- Two-panel axial: CT | PSMA PET, 18F tracer
- acquired on Siemens Biograph mCT Flow 20
- slice 56 of 413
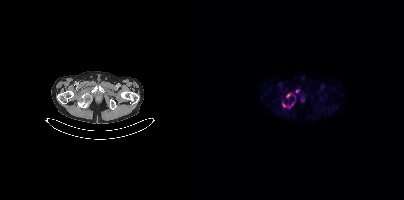
Findings: Coordinates are pixels of the whole 404×200 image, on the PET (right) panel. (showing 4 of 5 foci) PSMA-avid tumor lesion bounding boxes (x0,y0,x1,y1): [288,101,294,107] [286,93,291,97]. Small PSMA-avid foci (2 to 4 PET voxels across) near (center x, center y): (283, 105) (296, 91).